deidentification: facial region redacted | modality: PSMA PET/CT | tracer: 18F | view: axial
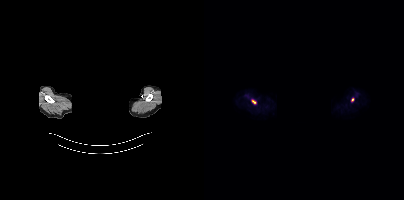
Coordinates are pixels of the whole 404×200 image, on the PET (right) panel. PSMA-avid tumor lesion bounding box (x0, y0)-(x1, y1): (252, 100)-(256, 103). Small PSMA-avid focus (2 to 4 PET voxels across) near (center x, center y): (352, 99).